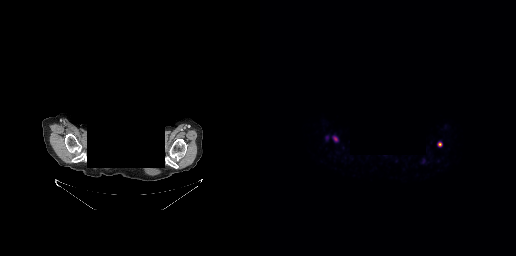
Coordinates are pixels of the whole 516×256 image, on the PET (right) panel. PSMA-avid tumor lesion bounding box (x0, y0)-(x1, y1): (438, 142)-(441, 146). A rectangular block over the head has been blanked out for de-identification. Two-panel axial: CT | PSMA PET, [68Ga]Ga-PSMA-11 tracer. Slice 238 of 263.